Technique: Two-panel axial: CT | PSMA PET, 18F tracer. acquired on Siemens Biograph mCT Flow 20.
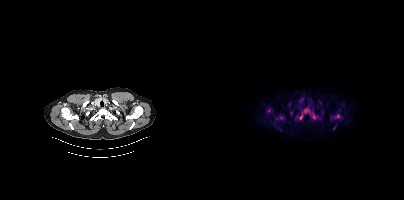
Findings: Coordinates are pixels of the whole 404×200 image, on the PET (right) panel. (showing 10 of 12 foci) PSMA-avid tumor lesion bounding boxes (x0, y0)-(x1, y1): (304, 108)-(309, 113) | (299, 112)-(302, 119) | (280, 115)-(284, 118) | (290, 111)-(293, 115) | (313, 114)-(315, 119). Small PSMA-avid foci (2 to 4 PET voxels across) near (center x, center y): (337, 116) | (269, 110) | (334, 128) | (320, 118) | (280, 130).